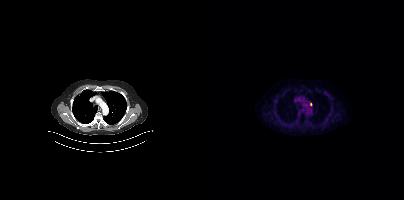
{"modality":"PSMA PET/CT","view":"axial","tracer":"[18F]PSMA-1007","image_size":[404,200],"boxes_on":"pet_panel","coord_format":"x0,y0,x1,y1","lesion_bboxes":[],"small_foci_centers":[[310,104]]}